Left: CT. Right: PSMA PET, same axial level, [18F]PSMA-1007 tracer. Slice 162 of 367.
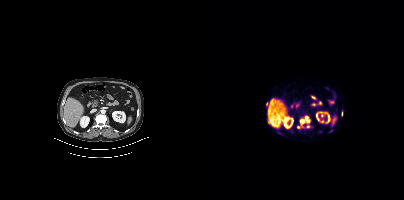
Coordinates are pixels of the whole 404×200 image, on the PET (right) panel. (showing 5 of 6 foci) PSMA-avid tumor lesion bounding boxes (x0, y0)-(x1, y1): (300, 119)-(304, 124) / (305, 116)-(309, 122). Small PSMA-avid foci (2 to 4 PET voxels across) near (center x, center y): (266, 103) / (298, 126) / (307, 126).